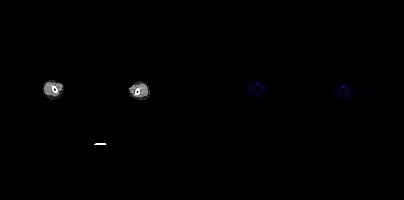
{"modality":"PSMA PET/CT","view":"axial","tracer":"18F-PSMA","image_size":[404,200],"boxes_on":"pet_panel","coord_format":"x0,y0,x1,y1","psma_avid_lesions":false,"redaction":"privacy mask over head"}